Technique: Two-panel axial: CT | PSMA PET, 18F tracer. acquired on Siemens Biograph mCT Flow 20. slice 234 of 377.
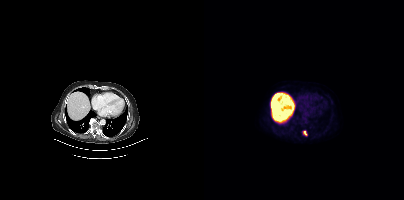
Findings: Coordinates are pixels of the whole 404×200 image, on the PET (right) panel. PSMA-avid tumor lesion bounding box (x1, y1, x2, y2): x1=303 y1=130 x2=307 y2=135.